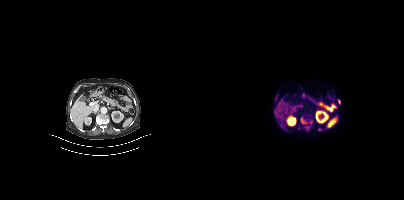
Coordinates are pixels of the whole 404×200 image, on the PET (right) panel. PSMA-avid tumor lesion bounding boxes (partial; 2 more foci not listed):
| # | x0 | y0 | x1 | y1 |
|---|---|---|---|---|
| 1 | 275 | 95 | 278 | 99 |
| 2 | 301 | 120 | 306 | 124 |
| 3 | 304 | 126 | 308 | 128 |
Small PSMA-avid foci (2 to 4 PET voxels across) near (center x, center y): (319, 129); (339, 101).
Paired axial CT (left) and PSMA PET (right), 68Ga-PSMA tracer. Acquired on Siemens Biograph mCT Flow 20. PET matrix 200×200, 4.1 mm in-plane voxel size.